Left: CT. Right: PSMA PET, same axial level, 68Ga tracer. Slice position z = -1311 mm. PET matrix 200×200, 4.1 mm in-plane voxel size.
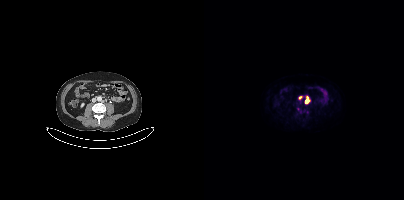
Coordinates are pixels of the whole 404×200 image, on the PET (right) panel. PSMA-avid tumor lesion bounding box (x0, y0)-(x1, y1): (305, 99)-(309, 103). Small PSMA-avid foci (2 to 4 PET voxels across) near (center x, center y): (299, 110) | (300, 97) | (307, 111) | (306, 96).